modality: PSMA PET/CT | tracer: 18F-PSMA | view: axial
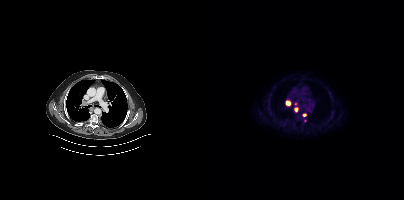
Coordinates are pixels of the whole 404×200 image, on the PET (right) panel. (showing 4 of 5 foci) PSMA-avid tumor lesion bounding boxes (x0, y0)-(x1, y1): (285, 100)-(290, 105) / (294, 107)-(298, 112) / (302, 113)-(306, 116). Small PSMA-avid focus (2 to 4 PET voxels across) near (center x, center y): (295, 103).